Technique: Paired axial CT (left) and PSMA PET (right), [18F]PSMA-1007 tracer. PET matrix 256×256, 2.7 mm in-plane voxel size.
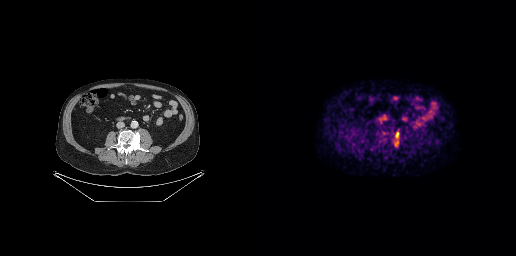
Findings: Coordinates are pixels of the whole 516×256 image, on the PET (right) panel. PSMA-avid tumor lesion bounding box (x0, y0)-(x1, y1): (394, 132)-(399, 146).